Technique: Paired axial CT (left) and PSMA PET (right), [18F]PSMA-1007 tracer.
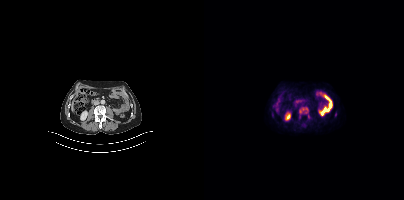
Findings: Coordinates are pixels of the whole 404×200 image, on the PET (right) panel. PSMA-avid tumor lesion bounding box (x0, y0)-(x1, y1): (299, 107)-(307, 113).